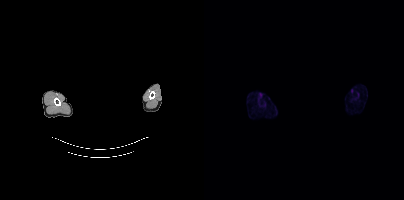
Paired axial CT (left) and PSMA PET (right), 18F tracer. PET matrix 200×200, 4.1 mm in-plane voxel size. An anonymization step blacked out a rectangle over the head in this scan. No tumor lesions annotated on this slice.